Technique: Paired axial CT (left) and PSMA PET (right), 18F tracer. acquired on Siemens Biograph mCT Flow 20. PET matrix 200×200, 4.1 mm in-plane voxel size.
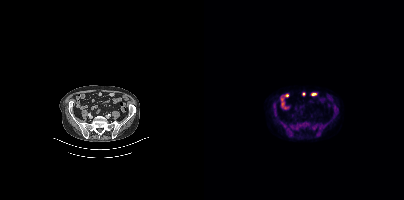
Findings: Coordinates are pixels of the whole 404×200 image, on the PET (right) panel. PSMA-avid tumor lesion bounding box (x0, y0)-(x1, y1): (333, 105)-(337, 112). Small PSMA-avid focus (2 to 4 PET voxels across) near (center x, center y): (274, 109).